Paired axial CT (left) and PSMA PET (right), [18F]PSMA-1007 tracer. Slice position z = -1389 mm.
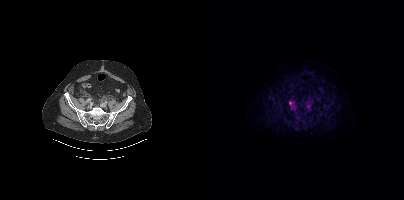
Coordinates are pixels of the whole 404×200 image, on the PET (right) panel. PSMA-avid tumor lesion bounding box (x0, y0)-(x1, y1): (289, 100)-(294, 104). Small PSMA-avid focus (2 to 4 PET voxels across) near (center x, center y): (292, 107).